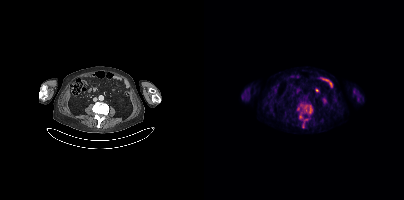
Coordinates are pixels of the whole 404×200 image, on the PET (right) panel. PSMA-avid tumor lesion bounding boxes:
| # | x0 | y0 | x1 | y1 |
|---|---|---|---|---|
| 1 | 297 | 104 | 312 | 114 |
| 2 | 299 | 112 | 302 | 118 |
Small PSMA-avid foci (2 to 4 PET voxels across) near (center x, center y): (305, 120); (303, 125).
Left: CT. Right: PSMA PET, same axial level, 18F tracer. Slice 166 of 401. PET matrix 200×200, 4.1 mm in-plane voxel size.